Two-panel axial: CT | PSMA PET, 18F tracer. Slice position z = -558 mm. PET matrix 256×256, 2.7 mm in-plane voxel size.
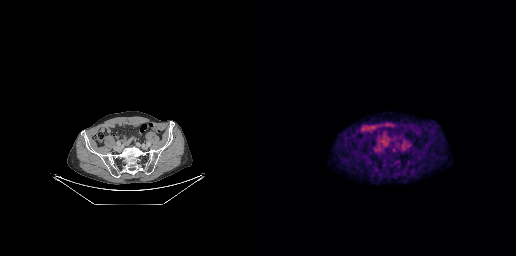
Negative for PSMA-avid disease on this slice.